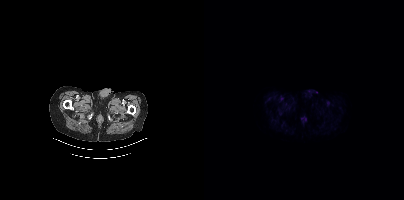
{"modality":"PSMA PET/CT","view":"axial","tracer":"18F-PSMA","image_size":[404,200],"boxes_on":"pet_panel","coord_format":"x0,y0,x1,y1","psma_avid_lesions":false}